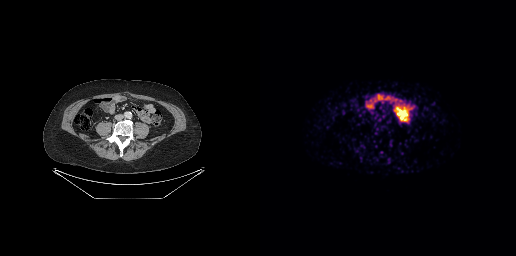
Negative for PSMA-avid disease on this slice.